modality: PSMA PET/CT | tracer: [68Ga]Ga-PSMA-11 | view: axial | PET matrix: 256×256
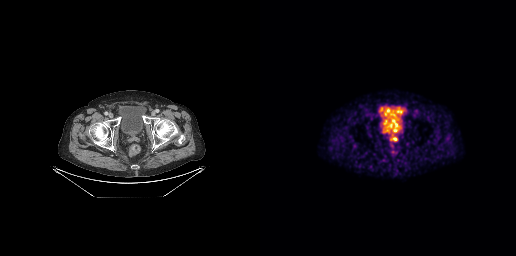
Coordinates are pixels of the whole 516×256 image, on the PET (right) panel. Small PSMA-avid focus (2 to 4 PET voxels across) near (center x, center y): (394, 139).